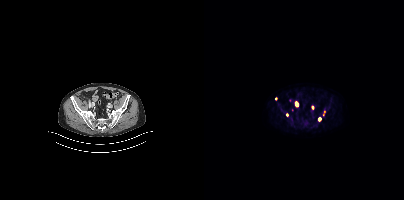
Paired axial CT (left) and PSMA PET (right), 18F tracer. Coordinates are pixels of the whole 404×200 image, on the PET (right) panel. (showing 3 of 7 foci) PSMA-avid tumor lesion bounding box (x1, y1, x2, y2): x1=323 y1=110 x2=325 y2=115. Small PSMA-avid foci (2 to 4 PET voxels across) near (center x, center y): (319, 118); (312, 107).